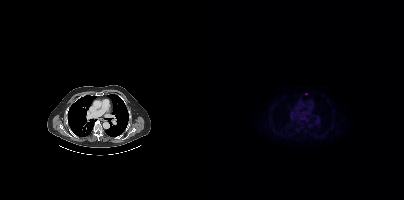
Left: CT. Right: PSMA PET, same axial level, 18F-PSMA tracer. Acquired on Siemens Biograph mCT Flow 20. Slice 289 of 423. Coordinates are pixels of the whole 404×200 image, on the PET (right) panel. Small PSMA-avid focus (2 to 4 PET voxels across) near (center x, center y): (306, 93).